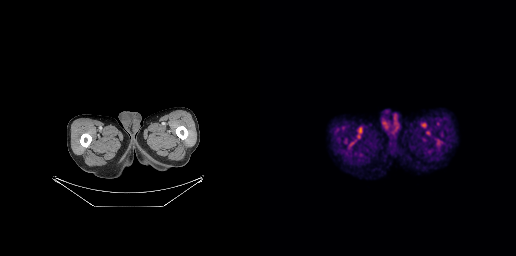
Two-panel axial: CT | PSMA PET, 18F-PSMA tracer. Acquired on GE Discovery 690. Slice 27 of 263. PET matrix 256×256, 2.7 mm in-plane voxel size. This slice has no annotated PSMA-avid lesion.